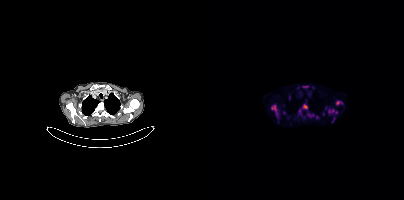
modality: PSMA PET/CT | tracer: 18F-PSMA | view: axial | PET matrix: 200×200
Coordinates are pixels of the whole 404×200 image, on the PET (right) panel. (showing 8 of 11 foci) PSMA-avid tumor lesion bounding boxes (x0, y0)-(x1, y1): (271, 105)-(277, 115) / (328, 109)-(337, 113) / (303, 105)-(307, 109) / (336, 101)-(342, 105). Small PSMA-avid foci (2 to 4 PET voxels across) near (center x, center y): (299, 111) / (309, 115) / (316, 117) / (333, 119).